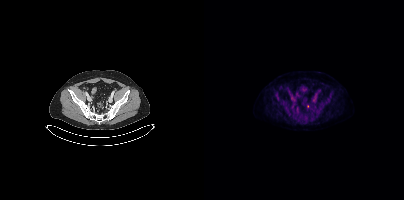
Left: CT. Right: PSMA PET, same axial level, [18F]PSMA-1007 tracer. Slice position z = -1423 mm. Only PSMA-avid lesion pieces thinner than 2 PET voxels on this slice (not listed).